Two-panel axial: CT | PSMA PET, 18F tracer. Acquired on Siemens Biograph mCT Flow 20. PET matrix 200×200, 4.1 mm in-plane voxel size.
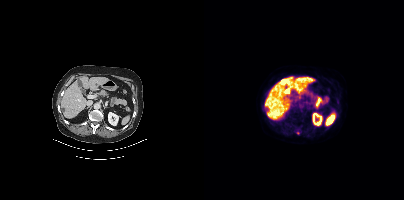
Coordinates are pixels of the whole 404×200 image, on the PET (right) panel. Small PSMA-avid focus (2 to 4 PET voxels across) near (center x, center y): (298, 133).